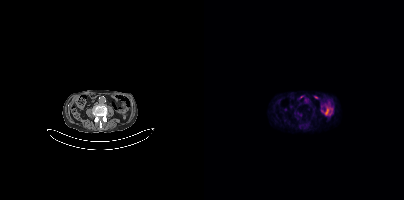
Two-panel axial: CT | PSMA PET, [18F]PSMA-1007 tracer. Acquired on Siemens Biograph mCT Flow 20. PET matrix 200×200, 4.1 mm in-plane voxel size. Only PSMA-avid lesion pieces thinner than 2 PET voxels on this slice (not listed).